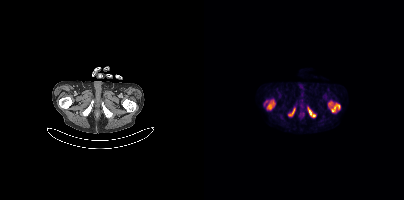
Coordinates are pixels of the whole 404×200 image, on the PET (right) panel. PSMA-avid tumor lesion bounding boxes (x0,y0,x1,y1): [328,101,340,112], [267,100,274,109], [308,107,315,117], [288,108,295,116].